Paired axial CT (left) and PSMA PET (right), 18F-PSMA tracer.
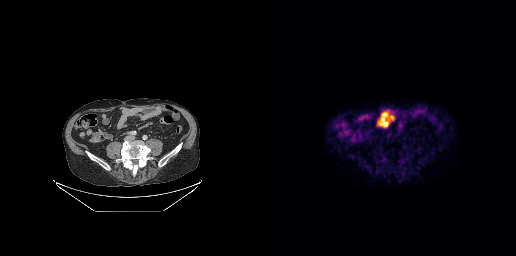
No tumor lesions annotated on this slice.